Left: CT. Right: PSMA PET, same axial level, 18F-PSMA tracer. PET matrix 200×200, 4.1 mm in-plane voxel size.
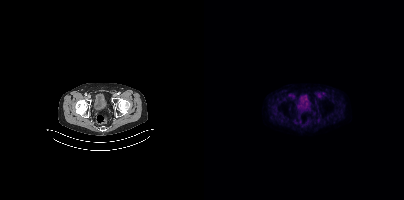
This slice has no annotated PSMA-avid lesion.